modality: PSMA PET/CT | tracer: 18F-PSMA | view: axial | PET matrix: 200×200
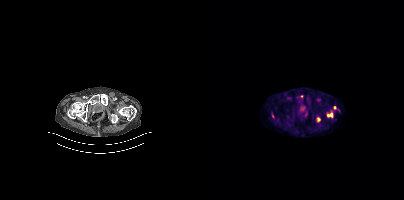
Coordinates are pixels of the whole 404×200 image, on the PET (right) panel. PSMA-avid tumor lesion bounding box (x0, y0)-(x1, y1): (272, 113)-(274, 118). Small PSMA-avid focus (2 to 4 PET voxels across) near (center x, center y): (334, 107).